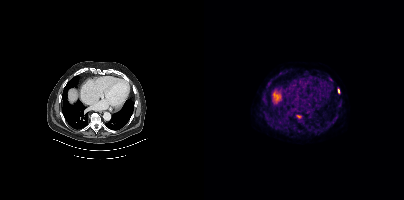
- Paired axial CT (left) and PSMA PET (right), 18F-PSMA tracer
- slice 289 of 454
Findings: Coordinates are pixels of the whole 404×200 image, on the PET (right) panel. PSMA-avid tumor lesion bounding boxes (x0,y0,x1,y1): [296,115,301,118], [338,89,339,93].